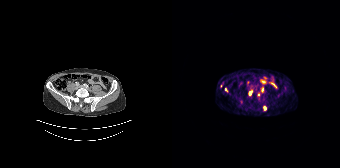
{"modality":"PSMA PET/CT","view":"axial","tracer":"[68Ga]Ga-PSMA-11","image_size":[340,168],"boxes_on":"pet_panel","coord_format":"x0,y0,x1,y1","partial":true,"lesion_bboxes":[[261,87,263,92]],"small_foci_centers":[[250,93],[265,108],[258,94],[225,89]]}